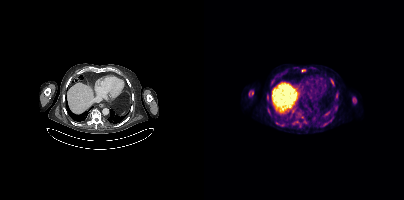
Coordinates are pixels of the whole 404×200 image, on the PET (right) panel. PSMA-avid tumor lesion bounding boxes (x0, y0)-(x1, y1): (249, 91)-(253, 95) / (353, 98)-(356, 102) / (331, 79)-(334, 84) / (267, 107)-(269, 112). Small PSMA-avid foci (2 to 4 PET voxels across) near (center x, center y): (303, 70) / (267, 96) / (276, 122).